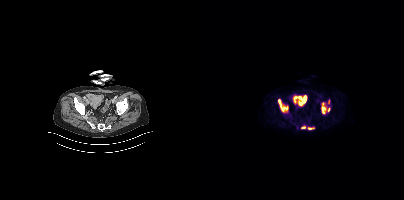
Coordinates are pixels of the whole 404×200 image, on the PET (right) panel. PSMA-avid tumor lesion bounding boxes:
| # | x0 | y0 | x1 | y1 |
|---|---|---|---|---|
| 1 | 278 | 99 | 287 | 111 |
| 2 | 322 | 102 | 326 | 113 |
| 3 | 308 | 128 | 314 | 129 |
Small PSMA-avid foci (2 to 4 PET voxels across) near (center x, center y): (328, 101); (328, 109); (303, 127).
Left: CT. Right: PSMA PET, same axial level, 18F-PSMA tracer. Slice position z = -1396 mm. PET matrix 200×200, 4.1 mm in-plane voxel size.